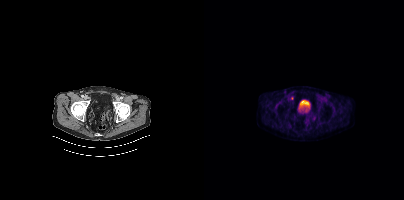
Findings: Coordinates are pixels of the whole 404×200 image, on the PET (right) panel. Small PSMA-avid focus (2 to 4 PET voxels across) near (center x, center y): (292, 98).
Technique: Paired axial CT (left) and PSMA PET (right), 18F-PSMA tracer. acquired on Siemens Biograph mCT Flow 20. PET matrix 200×200, 4.1 mm in-plane voxel size.